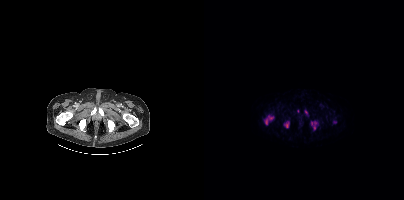
- Two-panel axial: CT | PSMA PET, 18F-PSMA tracer
- slice 132 of 508
Findings: Coordinates are pixels of the whole 404×200 image, on the PET (right) panel. (showing 7 of 8 foci) PSMA-avid tumor lesion bounding boxes (x1, y1, x2, y2): x1=264 y1=115 x2=273 y2=123 / x1=284 y1=122 x2=288 y2=127. Small PSMA-avid foci (2 to 4 PET voxels across) near (center x, center y): (334, 122) / (306, 112) / (315, 123) / (314, 127) / (311, 123).